- Two-panel axial: CT | PSMA PET, [18F]PSMA-1007 tracer
- acquired on Siemens Biograph mCT Flow 20
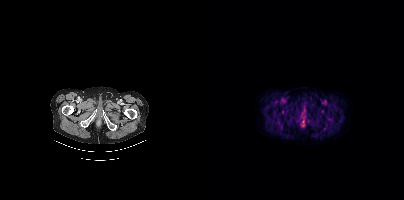
Findings: No PSMA-avid tumor lesions on this slice.